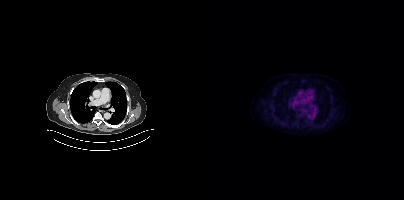
Findings: No PSMA-avid tumor lesions on this slice.
Technique: Paired axial CT (left) and PSMA PET (right), [18F]PSMA-1007 tracer. slice 276 of 389.